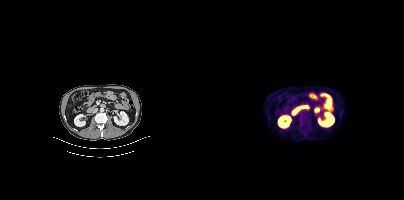
{"modality":"PSMA PET/CT","view":"axial","tracer":"[18F]PSMA-1007","image_size":[404,200],"boxes_on":"pet_panel","coord_format":"x0,y0,x1,y1","lesion_bboxes":[[300,116,310,126]]}